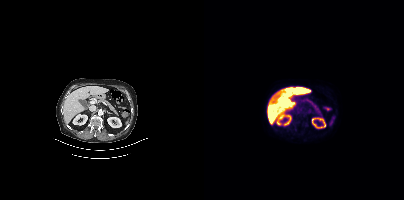
Paired axial CT (left) and PSMA PET (right), 18F tracer. Acquired on Siemens Biograph mCT Flow 20. Slice position z = -676 mm. No tumor lesions annotated on this slice.